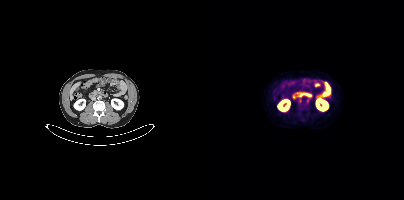
{"modality":"PSMA PET/CT","view":"axial","tracer":"18F-PSMA","image_size":[404,200],"boxes_on":"pet_panel","coord_format":"x0,y0,x1,y1","psma_avid_lesions":false}